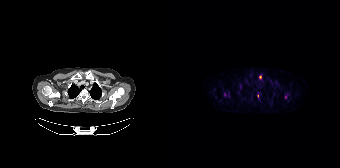
Findings: Coordinates are pixels of the whole 340×168 image, on the PET (right) panel. (showing 4 of 6 foci) PSMA-avid tumor lesion bounding boxes (x0, y0)-(x1, y1): (259, 75)-(261, 79) / (240, 84)-(241, 88). Small PSMA-avid foci (2 to 4 PET voxels across) near (center x, center y): (224, 94) / (257, 96).
- Left: CT. Right: PSMA PET, same axial level, [18F]PSMA-1007 tracer
- acquired on Siemens Biograph 64-4R TruePoint
- PET matrix 168×168, 4.1 mm in-plane voxel size